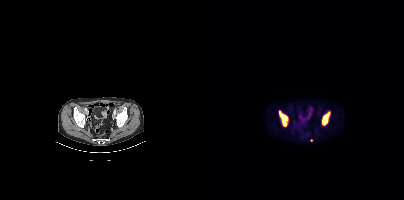
- Paired axial CT (left) and PSMA PET (right), 18F tracer
Findings: Coordinates are pixels of the whole 404×200 image, on the PET (right) panel. PSMA-avid tumor lesion bounding boxes (x0, y0)-(x1, y1): (322, 112)-(329, 124) / (280, 113)-(287, 125). Small PSMA-avid focus (2 to 4 PET voxels across) near (center x, center y): (311, 140).